Technique: Two-panel axial: CT | PSMA PET, 68Ga-PSMA tracer.
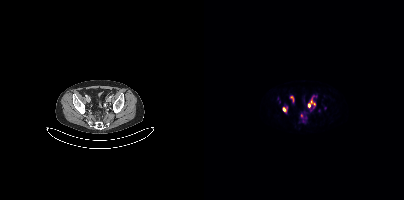
Findings: Coordinates are pixels of the whole 404×200 image, on the PET (right) panel. (showing 4 of 6 foci) PSMA-avid tumor lesion bounding boxes (x0, y0)-(x1, y1): (308, 98)-(315, 107); (290, 96)-(293, 101). Small PSMA-avid foci (2 to 4 PET voxels across) near (center x, center y): (284, 109); (301, 115).